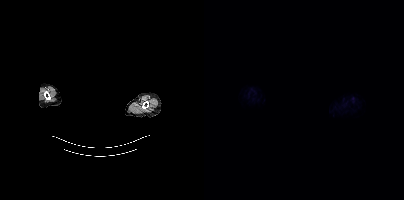
Left: CT. Right: PSMA PET, same axial level, 18F-PSMA tracer. Slice 419 of 444. Facial anatomy redacted by setting a rectangular region of the head to black. Negative for PSMA-avid disease on this slice.